modality: PSMA PET/CT | tracer: [18F]PSMA-1007 | view: axial | PET matrix: 200×200
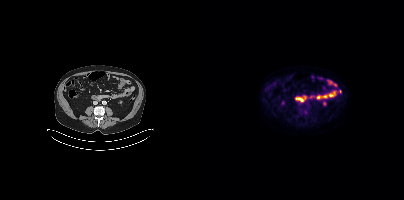
No PSMA-avid tumor lesions on this slice.